- Two-panel axial: CT | PSMA PET, [18F]PSMA-1007 tracer
- acquired on Siemens Biograph 64-4R TruePoint
- slice position z = -675 mm
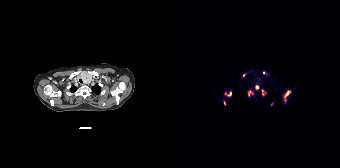
Findings: Coordinates are pixels of the whole 340×168 image, on the PET (right) panel. PSMA-avid tumor lesion bounding boxes (x1, y1, x2, y2): x1=284 y1=90 x2=290 y2=101 | x1=224 y1=91 x2=231 y2=96 | x1=248 y1=90 x2=253 y2=96 | x1=262 y1=89 x2=266 y2=95 | x1=255 y1=85 x2=259 y2=89 | x1=243 y1=73 x2=245 y2=77 | x1=223 y1=101 x2=225 y2=105. Small PSMA-avid foci (2 to 4 PET voxels across) near (center x, center y): (265, 72) | (272, 104).